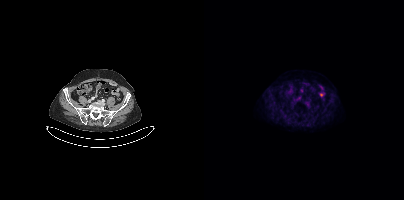
Negative for PSMA-avid disease on this slice. Left: CT. Right: PSMA PET, same axial level, 18F tracer. Acquired on Siemens Biograph mCT Flow 20. Slice position z = -815 mm.